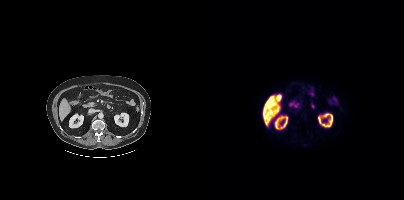
Paired axial CT (left) and PSMA PET (right), 18F-PSMA tracer. Slice 188 of 417. This slice has no annotated PSMA-avid lesion.